Technique: Left: CT. Right: PSMA PET, same axial level, 18F-PSMA tracer. slice 372 of 389.
Note: An anonymization step blacked out a rectangle over the head in this scan.
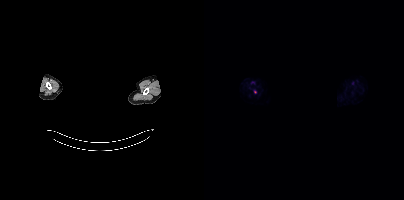
Findings: Coordinates are pixels of the whole 404×200 image, on the PET (right) panel. Small PSMA-avid focus (2 to 4 PET voxels across) near (center x, center y): (254, 91).